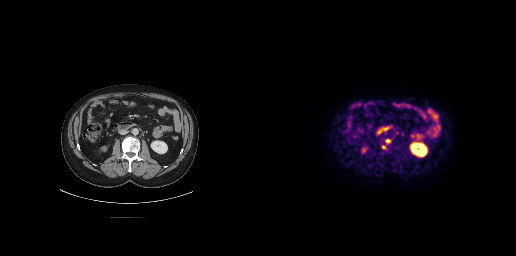
modality: PSMA PET/CT | tracer: 18F-PSMA | view: axial
Coordinates are pixels of the whole 516×256 image, on the PET (right) panel. PSMA-avid tumor lesion bounding box (x0, y0)-(x1, y1): (385, 139)-(390, 143). Small PSMA-avid focus (2 to 4 PET voxels across) near (center x, center y): (383, 147).